- Left: CT. Right: PSMA PET, same axial level, [18F]PSMA-1007 tracer
- slice 49 of 165
- PET matrix 168×168, 4.1 mm in-plane voxel size
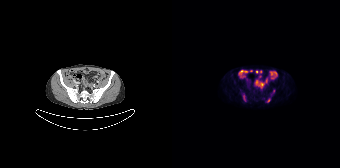
Findings: Coordinates are pixels of the whole 340×168 image, on the PET (right) panel. PSMA-avid tumor lesion bounding boxes (x1, y1, x2, y2): x1=268 y1=89 x2=275 y2=101 | x1=243 y1=94 x2=244 y2=98.